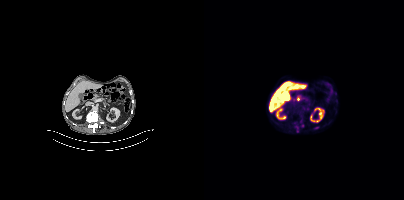
modality: PSMA PET/CT | tracer: 18F-PSMA | view: axial
Coordinates are pixels of the whole 404×200 image, on the PET (right) panel. (showing 1 of 3 foci) PSMA-avid tumor lesion bounding box (x0, y0)-(x1, y1): (314, 126)-(319, 129).